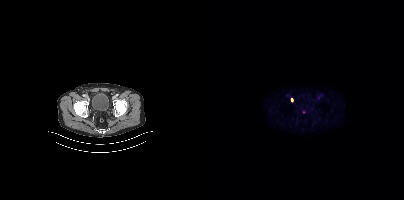
Only PSMA-avid lesion pieces thinner than 2 PET voxels on this slice (not listed). Left: CT. Right: PSMA PET, same axial level, [18F]PSMA-1007 tracer. Acquired on Siemens Biograph mCT Flow 20. Slice position z = -1392 mm.